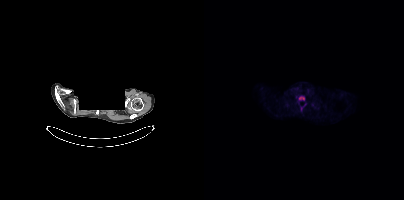
{"modality":"PSMA PET/CT","view":"axial","tracer":"18F-PSMA","image_size":[404,200],"boxes_on":"pet_panel","coord_format":"x0,y0,x1,y1","deidentification":"facial region redacted","lesion_bboxes":[[299,96,304,99]]}